Paired axial CT (left) and PSMA PET (right), 18F tracer. Slice position z = -842 mm. PET matrix 256×256, 2.7 mm in-plane voxel size.
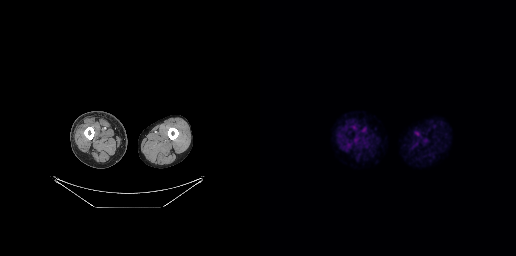
No PSMA-avid tumor lesions on this slice.